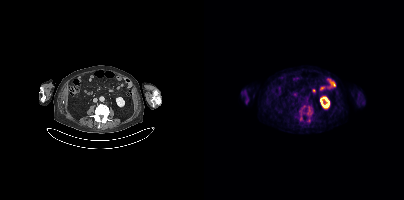
Coordinates are pixels of the whole 404×200 image, on the PET (right) panel. PSMA-avid tumor lesion bounding boxes:
| # | x0 | y0 | x1 | y1 |
|---|---|---|---|---|
| 1 | 307 | 106 | 312 | 115 |
Small PSMA-avid foci (2 to 4 PET voxels across) near (center x, center y): (301, 118); (303, 107); (309, 120); (300, 112).
Paired axial CT (left) and PSMA PET (right), 18F tracer. Acquired on Siemens Biograph mCT Flow 20.